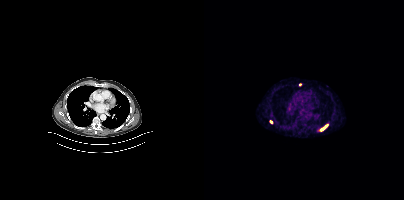
Two-panel axial: CT | PSMA PET, [68Ga]Ga-PSMA-11 tracer. Coordinates are pixels of the whole 404×200 image, on the PET (right) panel. PSMA-avid tumor lesion bounding box (x0, y0)-(x1, y1): (321, 124)-(327, 130). Small PSMA-avid foci (2 to 4 PET voxels across) near (center x, center y): (271, 121); (300, 84).